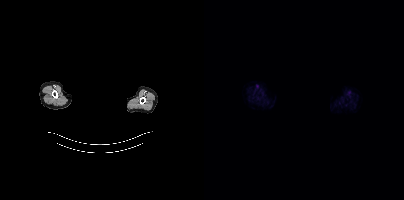
Findings: No tumor lesions annotated on this slice.
- Paired axial CT (left) and PSMA PET (right), 18F tracer
- head region blanked for anonymization (face removed)